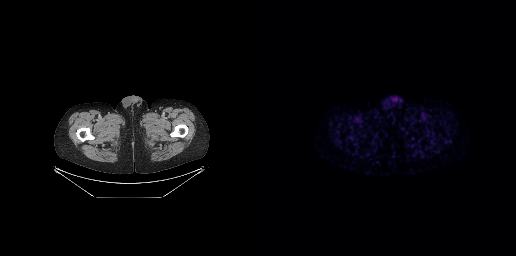
No tumor lesions annotated on this slice.